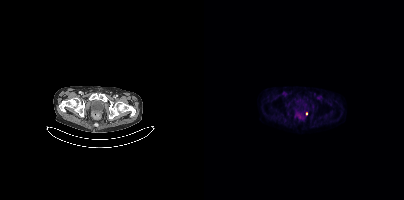
Coordinates are pixels of the whole 404×200 image, on the PET (right) panel. Small PSMA-avid foci (2 to 4 PET voxels across) near (center x, center y): (306, 113); (295, 114).